Technique: Paired axial CT (left) and PSMA PET (right), 18F-PSMA tracer. slice 438 of 454. PET matrix 200×200, 4.1 mm in-plane voxel size.
Note: Privacy masking over the head, with the pixels inside a rectangle set to black.
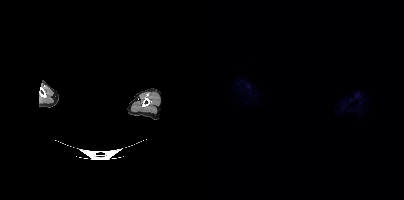
Findings: No tumor lesions annotated on this slice.